Technique: Left: CT. Right: PSMA PET, same axial level, [18F]PSMA-1007 tracer. PET matrix 168×168, 4.1 mm in-plane voxel size.
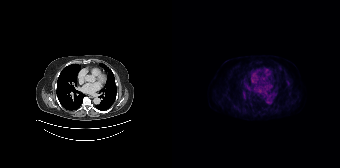
Findings: No tumor lesions annotated on this slice.